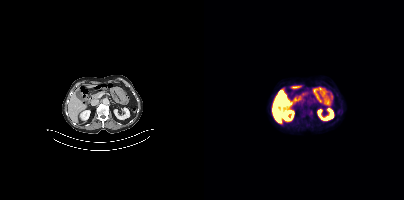
- Left: CT. Right: PSMA PET, same axial level, 18F-PSMA tracer
- acquired on Siemens Biograph mCT Flow 20
Findings: No tumor lesions annotated on this slice.